Paired axial CT (left) and PSMA PET (right), [68Ga]Ga-PSMA-11 tracer. Slice 162 of 195. PET matrix 168×168, 4.1 mm in-plane voxel size.
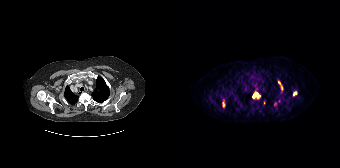
Coordinates are pixels of the whole 340×168 image, on the PET (right) panel. (showing 6 of 7 foci) PSMA-avid tumor lesion bounding boxes (x0, y0)-(x1, y1): (252, 91)-(260, 98) | (278, 80)-(282, 90) | (293, 91)-(297, 95) | (222, 100)-(225, 107). Small PSMA-avid foci (2 to 4 PET voxels across) near (center x, center y): (270, 79) | (274, 103).